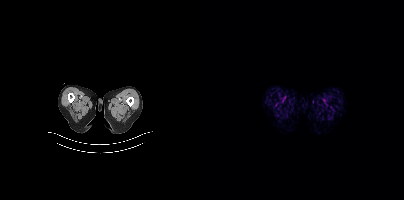
No tumor lesions annotated on this slice.